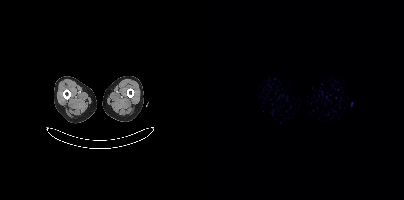
{"modality":"PSMA PET/CT","view":"axial","tracer":"68Ga-PSMA","image_size":[404,200],"boxes_on":"pet_panel","coord_format":"x0,y0,x1,y1","psma_avid_lesions":false}